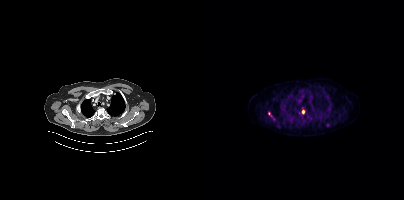
Two-panel axial: CT | PSMA PET, [18F]PSMA-1007 tracer. Slice position z = -950 mm. PET matrix 200×200, 4.1 mm in-plane voxel size.
Coordinates are pixels of the whole 404×200 image, on the PET (right) panel. PSMA-avid tumor lesion bounding boxes (partial; 1 more focus not listed):
| # | x0 | y0 | x1 | y1 |
|---|---|---|---|---|
| 1 | 301 | 110 | 304 | 114 |
Small PSMA-avid foci (2 to 4 PET voxels across) near (center x, center y): (328, 125); (268, 113).